- Paired axial CT (left) and PSMA PET (right), [18F]PSMA-1007 tracer
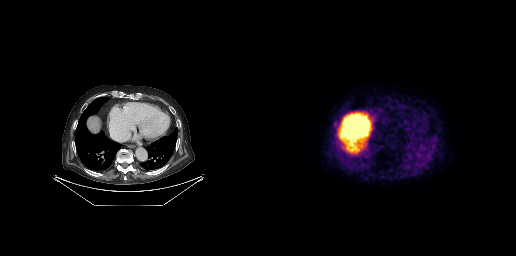
Findings: Coordinates are pixels of the whole 516×256 image, on the PET (right) panel. (showing 1 of 2 foci) Small PSMA-avid focus (2 to 4 PET voxels across) near (center x, center y): (335, 123).